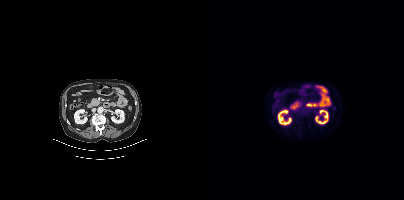
Left: CT. Right: PSMA PET, same axial level, 18F tracer. Slice position z = -606 mm. No tumor lesions annotated on this slice.